- Two-panel axial: CT | PSMA PET, 18F-PSMA tracer
- acquired on Siemens Biograph mCT Flow 20
- PET matrix 200×200, 4.1 mm in-plane voxel size
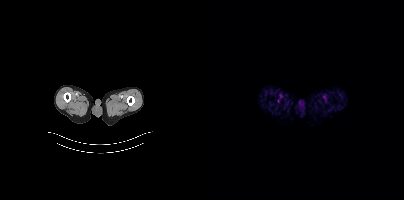
Findings: This slice has no annotated PSMA-avid lesion.